Two-panel axial: CT | PSMA PET, [18F]PSMA-1007 tracer. Acquired on Siemens Biograph mCT Flow 20. Slice 76 of 413.
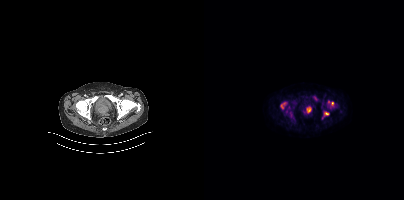
Coordinates are pixels of the whole 404×200 image, on the PET (right) panel. (showing 6 of 7 foci) PSMA-avid tumor lesion bounding boxes (x1, y1, x2, y2): x1=280 y1=103 x2=286 y2=109; x1=322 y1=112 x2=328 y2=118; x1=307 y1=107 x2=310 y2=111. Small PSMA-avid foci (2 to 4 PET voxels across) near (center x, center y): (332, 103); (328, 101); (286, 111).